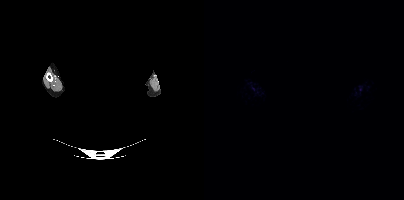
Technique: Paired axial CT (left) and PSMA PET (right), [18F]PSMA-1007 tracer.
Note: De-identified by setting a box covering the face to black before release.
Findings: Negative for PSMA-avid disease on this slice.